modality: PSMA PET/CT | tracer: [18F]PSMA-1007 | view: axial | PET matrix: 200×200
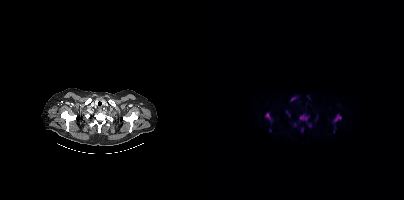
Coordinates are pixels of the whole 404×200 image, on the PET (right) panel. (showing 10 of 11 foci) PSMA-avid tumor lesion bounding boxes (x1, y1, x2, y2): x1=299 y1=114 x2=309 y2=121; x1=265 y1=112 x2=272 y2=123; x1=333 y1=114 x2=341 y2=122; x1=290 y1=97 x2=296 y2=101. Small PSMA-avid foci (2 to 4 PET voxels across) near (center x, center y): (310, 125); (302, 129); (294, 124); (270, 130); (286, 112); (333, 131).